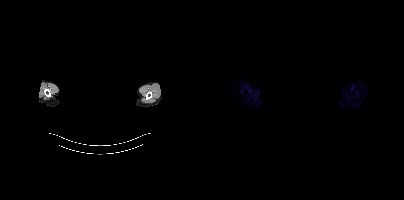
A rectangle over the head was blacked out to remove identifiable facial features.
No tumor lesions annotated on this slice.